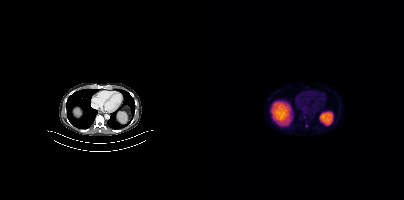
No tumor lesions annotated on this slice.